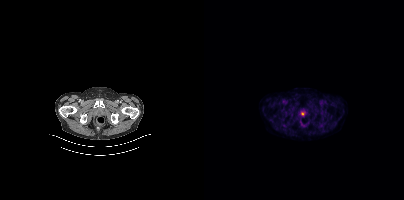
This slice has no annotated PSMA-avid lesion.